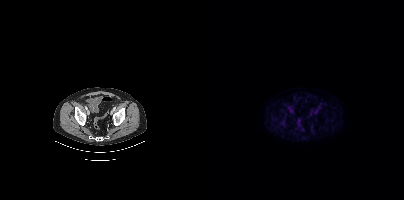
Findings: Negative for PSMA-avid disease on this slice.
Technique: Two-panel axial: CT | PSMA PET, 18F tracer. acquired on Siemens Biograph mCT Flow 20. slice 93 of 417.